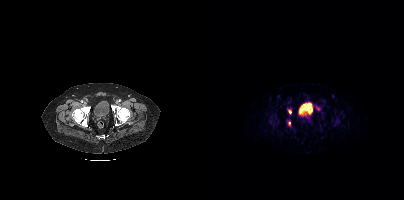
Coordinates are pixels of the whole 404×200 image, on the PET (right) panel. (showing 2 of 4 foci) Small PSMA-avid foci (2 to 4 PET voxels across) near (center x, center y): (289, 112), (289, 123). Two-panel axial: CT | PSMA PET, [68Ga]Ga-PSMA-11 tracer. Acquired on Siemens Biograph mCT Flow 20. Slice position z = 319 mm. PET matrix 200×200, 4.1 mm in-plane voxel size.